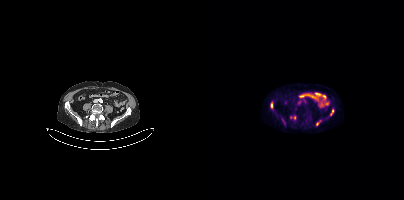
{"modality":"PSMA PET/CT","view":"axial","tracer":"18F-PSMA","image_size":[404,200],"boxes_on":"pet_panel","coord_format":"x0,y0,x1,y1","lesion_bboxes":[[271,103,272,107],[331,109,333,113]],"small_foci_centers":[[317,123],[294,117],[290,117]]}